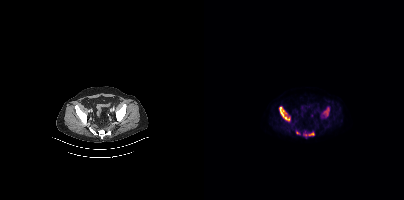
Coordinates are pixels of the whole 404×200 image, on the PET (right) panel. PSMA-avid tumor lesion bounding boxes (partial; 1 more focus not listed):
| # | x0 | y0 | x1 | y1 |
|---|---|---|---|---|
| 1 | 279 | 107 | 289 | 120 |
| 2 | 324 | 108 | 329 | 115 |
| 3 | 309 | 133 | 314 | 135 |
Two-panel axial: CT | PSMA PET, 18F tracer. Acquired on Siemens Biograph mCT Flow 20. Slice 67 of 367. PET matrix 200×200, 4.1 mm in-plane voxel size.